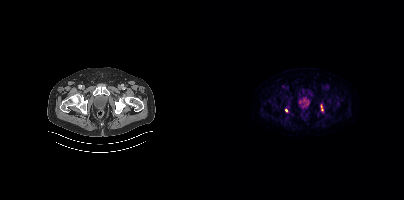
Two-panel axial: CT | PSMA PET, 18F tracer. Coordinates are pixels of the whole 404×200 image, on the PET (right) panel. PSMA-avid tumor lesion bounding box (x1, y1, x2, y2): x1=321 y1=105 x2=323 y2=111. Small PSMA-avid focus (2 to 4 PET voxels across) near (center x, center y): (286, 110).